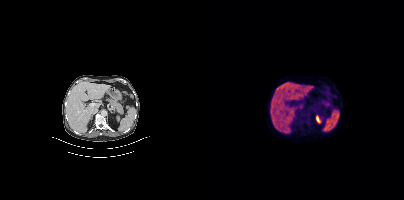
{"image_size":[404,200],"boxes_on":"pet_panel","coord_format":"x0,y0,x1,y1","psma_avid_lesions":false,"modality":"PSMA PET/CT","view":"axial","tracer":"[18F]PSMA-1007"}